Paired axial CT (left) and PSMA PET (right), [18F]PSMA-1007 tracer. Acquired on Siemens Biograph mCT Flow 20. PET matrix 200×200, 4.1 mm in-plane voxel size.
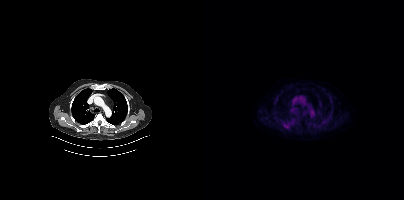
Coordinates are pixels of the whole 404×200 image, on the PET (right) panel. Small PSMA-avid focus (2 to 4 PET voxels across) near (center x, center y): (284, 125).